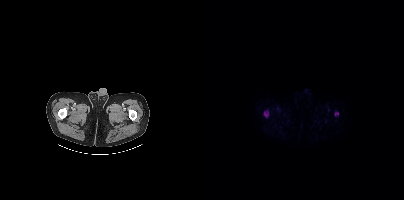
{"modality":"PSMA PET/CT","view":"axial","tracer":"18F","image_size":[404,200],"boxes_on":"pet_panel","coord_format":"x0,y0,x1,y1","lesion_bboxes":[[264,111,268,114]],"small_foci_centers":[[336,113]]}